Left: CT. Right: PSMA PET, same axial level, 18F tracer. Acquired on Siemens Biograph mCT Flow 20. Slice 1 of 405. PET matrix 200×200, 4.1 mm in-plane voxel size.
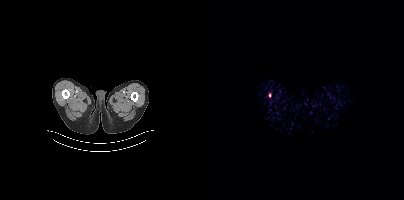
Coordinates are pixels of the whole 404×200 image, on the PET (right) panel. PSMA-avid tumor lesion bounding box (x0,y0,x1,y1): [269,93,271,97].